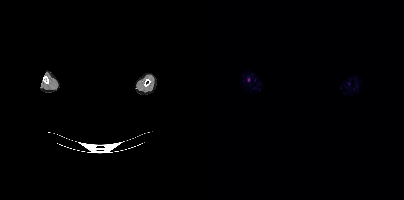
- Paired axial CT (left) and PSMA PET (right), [18F]PSMA-1007 tracer
- acquired on Siemens Biograph mCT Flow 20
- head region blanked for anonymization (face removed)
Findings: No tumor lesions annotated on this slice.